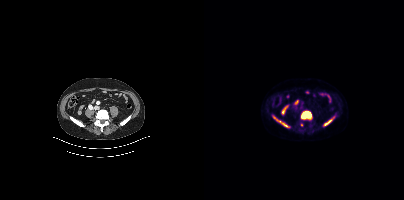
Coordinates are pixels of the whole 404×200 image, on the PET (right) panel. (showing 3 of 4 foci) PSMA-avid tumor lesion bounding boxes (x0,y0,x1,y1): [301,111,311,119]; [273,116,289,127]; [324,117,334,125].
modality: PSMA PET/CT | tracer: 18F | view: axial